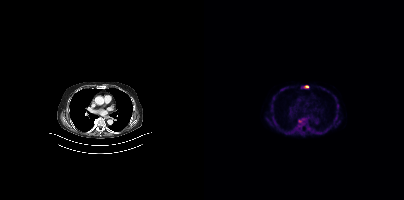
{"image_size":[404,200],"boxes_on":"pet_panel","coord_format":"x0,y0,x1,y1","lesion_bboxes":[[298,119,304,127],[306,126,311,130]],"small_foci_centers":[[306,86]],"modality":"PSMA PET/CT","view":"axial","tracer":"18F"}